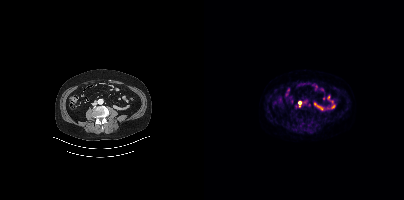
modality: PSMA PET/CT | tracer: 18F | view: axial | PET matrix: 200×200
Coordinates are pixels of the whole 404×200 image, on the PET (right) panel. PSMA-avid tumor lesion bounding box (x1, y1, x2, y2): x1=299 y1=101 x2=301 y2=106.